modality: PSMA PET/CT | tracer: [18F]PSMA-1007 | view: axial | redaction: rectangular block set to black
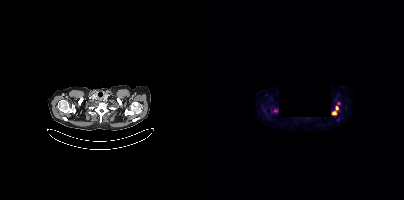
Coordinates are pixels of the whole 404×200 image, on the PET (right) panel. (showing 2 of 3 foci) PSMA-avid tumor lesion bounding box (x1, y1, x2, y2): x1=332 y1=107 x2=338 y2=114. Small PSMA-avid focus (2 to 4 PET voxels across) near (center x, center y): (275, 110).